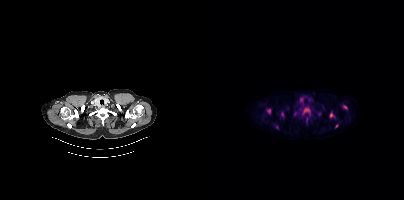
Left: CT. Right: PSMA PET, same axial level, [18F]PSMA-1007 tracer. Coordinates are pixels of the whole 404×200 image, on the PET (right) panel. PSMA-avid tumor lesion bounding boxes (x0,y0,x1,y1): [303,107,310,113]; [330,111,334,117]; [267,109,270,113]; [281,112,284,117]; [306,118,308,124]; [276,125,278,129]; [343,105,347,108]. Small PSMA-avid foci (2 to 4 PET voxels across) near (center x, center y): (318, 113); (296, 113); (336, 126).